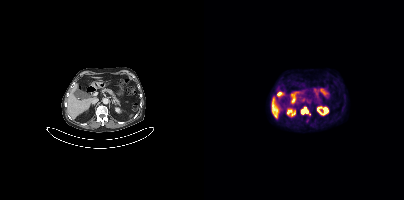
Findings: Coordinates are pixels of the whole 404×200 image, on the PET (right) panel. PSMA-avid tumor lesion bounding box (x0,y0,x1,y1): [301,107,310,114].
Technique: Left: CT. Right: PSMA PET, same axial level, 18F-PSMA tracer. acquired on Siemens Biograph mCT Flow 20. slice 198 of 401. PET matrix 200×200, 4.1 mm in-plane voxel size.